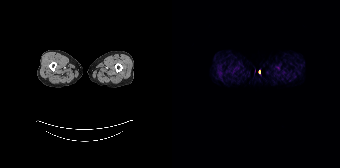
Negative for PSMA-avid disease on this slice.
modality: PSMA PET/CT | tracer: 68Ga-PSMA | view: axial